Technique: Left: CT. Right: PSMA PET, same axial level, [18F]PSMA-1007 tracer. slice 348 of 391.
Note: Face de-identified by blanking a block of the head.
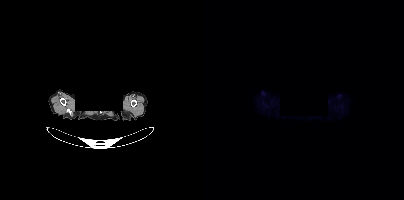
Findings: No tumor lesions annotated on this slice.